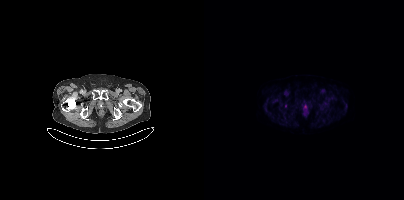
{"modality":"PSMA PET/CT","view":"axial","tracer":"18F","image_size":[404,200],"boxes_on":"pet_panel","coord_format":"x0,y0,x1,y1","lesion_bboxes":[],"small_foci_centers":[[285,105]]}